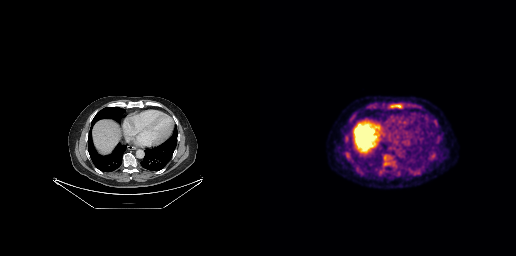
Findings: Coordinates are pixels of the whole 516×256 image, on the PET (right) panel. PSMA-avid tumor lesion bounding box (x0, y0)-(x1, y1): (391, 103)-(399, 108).
Technique: Two-panel axial: CT | PSMA PET, 18F-PSMA tracer. acquired on GE Discovery 690.